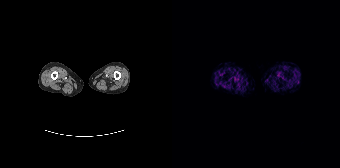
Two-panel axial: CT | PSMA PET, 68Ga tracer. Slice position z = -1859 mm. PET matrix 168×168, 4.1 mm in-plane voxel size. No tumor lesions annotated on this slice.